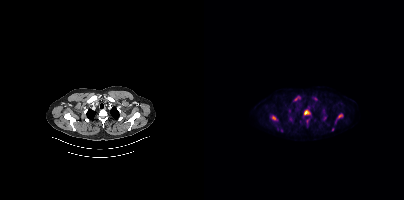
Coordinates are pixels of the whole 404×200 image, on the PET (right) panel. PSMA-avid tumor lesion bounding boxes (partial; 1 more focus not listed):
| # | x0 | y0 | x1 | y1 |
|---|---|---|---|---|
| 1 | 304 | 109 | 310 | 115 |
| 2 | 272 | 116 | 277 | 120 |
| 3 | 293 | 96 | 299 | 101 |
| 4 | 337 | 114 | 342 | 118 |
| 5 | 306 | 120 | 309 | 126 |
Small PSMA-avid foci (2 to 4 PET voxels across) near (center x, center y): (325, 118); (282, 130); (332, 129); (315, 98).
Two-panel axial: CT | PSMA PET, 18F-PSMA tracer.